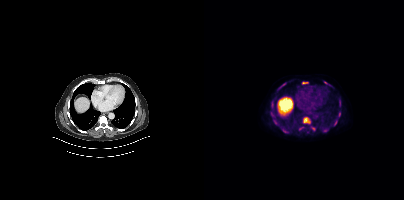
- Left: CT. Right: PSMA PET, same axial level, 18F tracer
- acquired on Siemens Biograph mCT Flow 20
- slice 238 of 395
Findings: Coordinates are pixels of the whole 404×200 image, on the PET (right) panel. (showing 15 of 16 foci) PSMA-avid tumor lesion bounding boxes (x0,y0,x1,y1): [303,117,310,123]; [273,119,278,124]; [271,102,273,108]; [270,110,273,115]; [323,129,328,132]; [334,120,337,125]; [282,129,286,132]; [303,82,307,83]; [339,100,340,105]. Small PSMA-avid foci (2 to 4 PET voxels across) near (center x, center y): (283, 84); (278, 88); (325, 82); (300, 129); (331, 86); (313, 128).